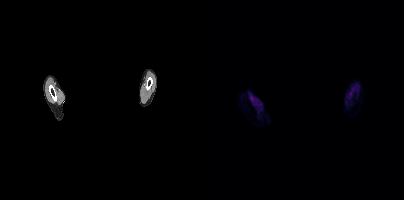
Head region blanked for anonymization (face removed).
No tumor lesions annotated on this slice.